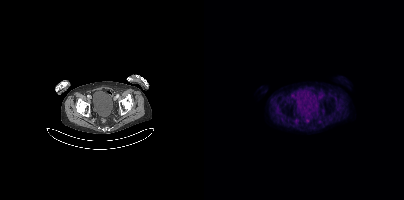
Two-panel axial: CT | PSMA PET, 18F tracer. No PSMA-avid tumor lesions on this slice.